Paired axial CT (left) and PSMA PET (right), 18F-PSMA tracer. PET matrix 200×200, 4.1 mm in-plane voxel size.
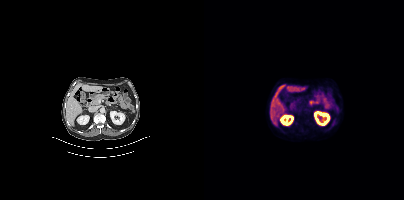
No PSMA-avid tumor lesions on this slice.